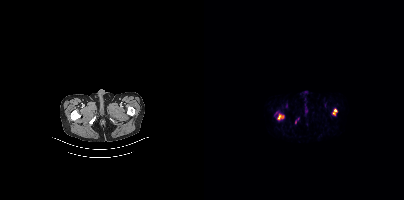
Coordinates are pixels of the whole 404×200 image, on the PET (right) panel. PSMA-avid tumor lesion bounding boxes (x0,y0,x1,y1): [333,109,336,114]; [278,115,280,119].